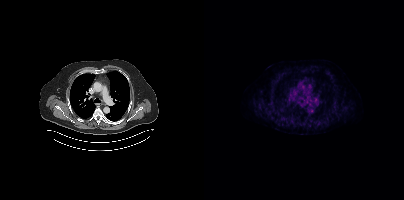
{"image_size":[404,200],"boxes_on":"pet_panel","coord_format":"x0,y0,x1,y1","psma_avid_lesions":false,"modality":"PSMA PET/CT","view":"axial","tracer":"[18F]PSMA-1007"}